- an anonymization step blacked out a rectangle over the head in this scan
- Paired axial CT (left) and PSMA PET (right), [18F]PSMA-1007 tracer
- acquired on Siemens Biograph mCT Flow 20
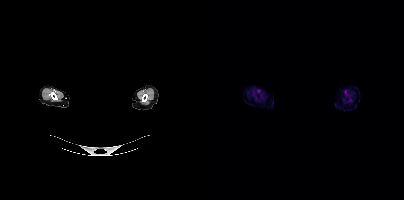
Findings: No tumor lesions annotated on this slice.